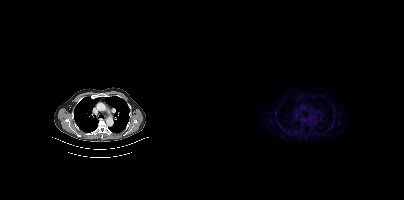
Findings: This slice has no annotated PSMA-avid lesion.
Technique: Left: CT. Right: PSMA PET, same axial level, 18F tracer. acquired on Siemens Biograph mCT Flow 20. slice position z = -1040 mm. PET matrix 200×200, 4.1 mm in-plane voxel size.